The face region was removed for patient privacy by blanking a rectangle over the head.
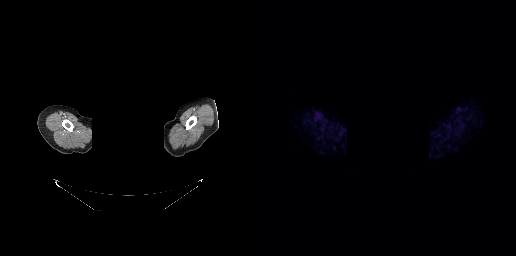
No tumor lesions annotated on this slice.